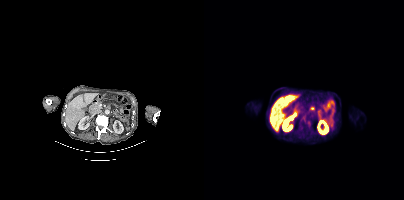
Coordinates are pixels of the whole 404×200 image, on the PET (right) panel. PSMA-avid tumor lesion bounding box (x0,y0,x1,y1): [301,115,305,122].
modality: PSMA PET/CT | tracer: [18F]PSMA-1007 | view: axial | PET matrix: 200×200